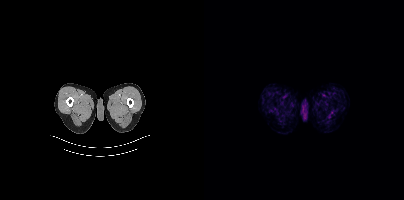
modality: PSMA PET/CT | tracer: [18F]PSMA-1007 | view: axial
No PSMA-avid tumor lesions on this slice.